- Two-panel axial: CT | PSMA PET, 68Ga-PSMA tracer
- PET matrix 168×168, 4.1 mm in-plane voxel size
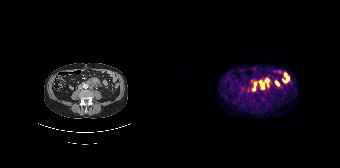
Findings: Coordinates are pixels of the whole 340×168 image, on the PET (right) panel. (showing 5 of 6 foci) PSMA-avid tumor lesion bounding box (x1, y1, x2, y2): x1=265 y1=78 x2=268 y2=83. Small PSMA-avid foci (2 to 4 PET voxels across) near (center x, center y): (260, 81); (262, 87); (255, 83); (254, 89).